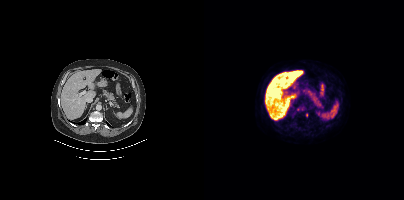
Coordinates are pixels of the whole 404×200 image, on the PET (right) panel. PSMA-avid tumor lesion bounding box (x0,y0,x1,y1): [296,107,300,111]. Small PSMA-avid focus (2 to 4 PET voxels across) near (center x, center y): (306, 115). Two-panel axial: CT | PSMA PET, 18F-PSMA tracer. PET matrix 200×200, 4.1 mm in-plane voxel size.